- Two-panel axial: CT | PSMA PET, 18F-PSMA tracer
- acquired on Siemens Biograph mCT Flow 20
- slice position z = -1592 mm
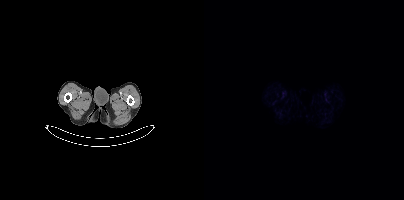
Findings: No PSMA-avid tumor lesions on this slice.